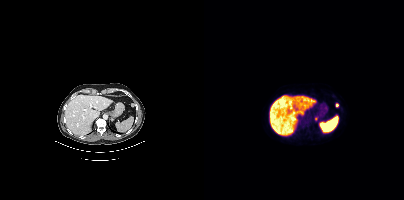
- Two-panel axial: CT | PSMA PET, 18F tracer
- acquired on Siemens Biograph mCT Flow 20
- slice position z = -685 mm
Findings: Coordinates are pixels of the whole 404×200 image, on the PET (right) panel. Small PSMA-avid foci (2 to 4 PET voxels across) near (center x, center y): (337, 104) | (316, 118).